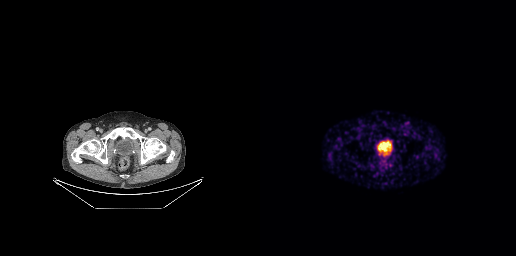
Technique: Paired axial CT (left) and PSMA PET (right), [68Ga]Ga-PSMA-11 tracer. slice position z = -807 mm. PET matrix 256×256, 2.7 mm in-plane voxel size.
Findings: No tumor lesions annotated on this slice.